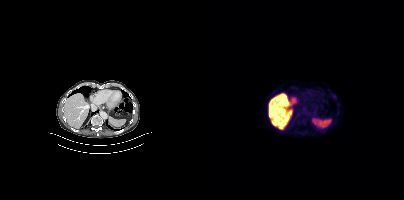
Findings: Negative for PSMA-avid disease on this slice.
Technique: Left: CT. Right: PSMA PET, same axial level, [18F]PSMA-1007 tracer. slice 244 of 421. PET matrix 200×200, 4.1 mm in-plane voxel size.